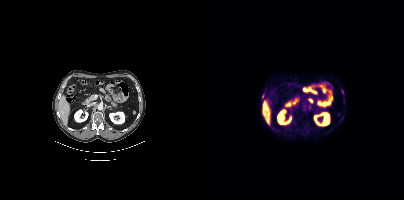
{"modality":"PSMA PET/CT","view":"axial","tracer":"18F-PSMA","image_size":[404,200],"boxes_on":"pet_panel","coord_format":"x0,y0,x1,y1","lesion_bboxes":[[341,90,343,94]],"small_foci_centers":[[263,95]]}